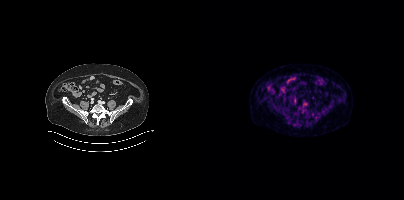
{"modality":"PSMA PET/CT","view":"axial","tracer":"18F","image_size":[404,200],"boxes_on":"pet_panel","coord_format":"x0,y0,x1,y1","psma_avid_lesions":false}